Left: CT. Right: PSMA PET, same axial level, [18F]PSMA-1007 tracer. PET matrix 200×200, 4.1 mm in-plane voxel size.
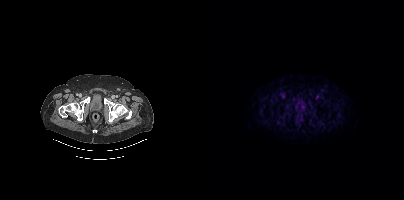
This slice has no annotated PSMA-avid lesion.